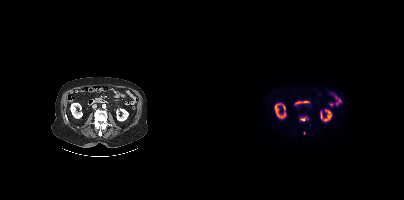
{"modality":"PSMA PET/CT","view":"axial","tracer":"18F","image_size":[404,200],"boxes_on":"pet_panel","coord_format":"x0,y0,x1,y1","lesion_bboxes":[],"small_foci_centers":[[303,119]]}